modality: PSMA PET/CT | tracer: 68Ga-PSMA | view: axial
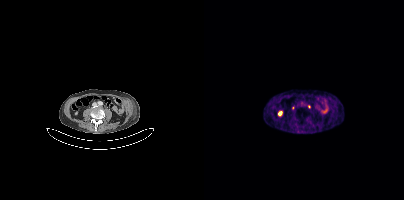
No tumor lesions annotated on this slice.